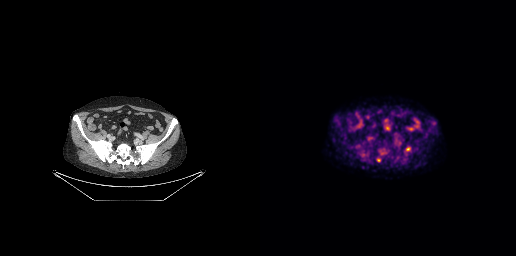
Paired axial CT (left) and PSMA PET (right), [18F]PSMA-1007 tracer. Acquired on GE Discovery 690. Slice position z = -629 mm. PET matrix 256×256, 2.7 mm in-plane voxel size. Coordinates are pixels of the whole 516×256 image, on the PET (right) panel. Small PSMA-avid foci (2 to 4 PET voxels across) near (center x, center y): (378, 159) (408, 149) (381, 153).